Two-panel axial: CT | PSMA PET, [18F]PSMA-1007 tracer. Acquired on Siemens Biograph mCT Flow 20. Slice 288 of 448. PET matrix 200×200, 4.1 mm in-plane voxel size.
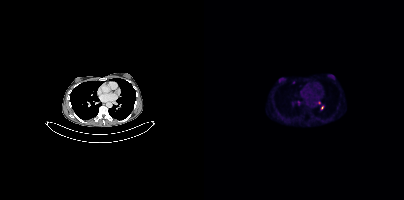
Coordinates are pixels of the whole 404×200 image, on the PET (right) panel. Small PSMA-avid foci (2 to 4 PET voxels across) near (center x, center y): (293, 82); (278, 113); (298, 102); (319, 102); (322, 107); (300, 91).